Two-panel axial: CT | PSMA PET, [18F]PSMA-1007 tracer. Slice position z = -954 mm. PET matrix 168×168, 4.1 mm in-plane voxel size.
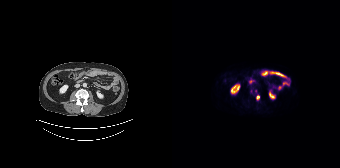
Coordinates are pixels of the whole 340×168 image, on the PET (right) panel. PSMA-avid tumor lesion bounding boxes (partial; 2 more foci not listed):
| # | x0 | y0 | x1 | y1 |
|---|---|---|---|---|
| 1 | 256 | 95 | 259 | 100 |